Paired axial CT (left) and PSMA PET (right), [18F]PSMA-1007 tracer. PET matrix 256×256, 2.7 mm in-plane voxel size. A rectangular block over the head has been blanked out for de-identification.
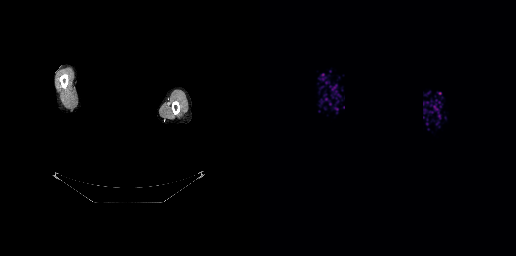
No PSMA-avid tumor lesions on this slice.